Facial anatomy redacted by setting a rectangular region of the head to black. Left: CT. Right: PSMA PET, same axial level, [68Ga]Ga-PSMA-11 tracer. PET matrix 200×200, 4.1 mm in-plane voxel size.
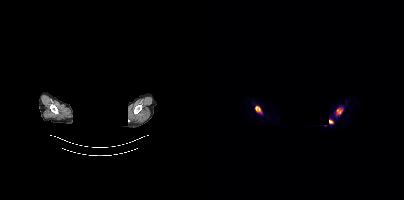
Coordinates are pixels of the whole 404×200 image, on the PET (right) panel. PSMA-avid tumor lesion bounding boxes:
| # | x0 | y0 | x1 | y1 |
|---|---|---|---|---|
| 1 | 336 | 108 | 341 | 115 |
| 2 | 255 | 106 | 261 | 113 |
| 3 | 329 | 119 | 333 | 123 |